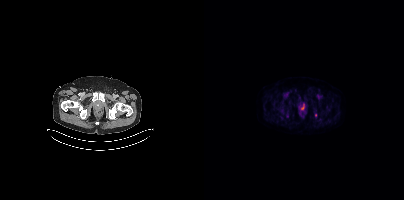
Coordinates are pixels of the whole 404×200 image, on the PET (right) panel. Small PSMA-avid focus (2 to 4 PET voxels across) near (center x, center y): (315, 115).